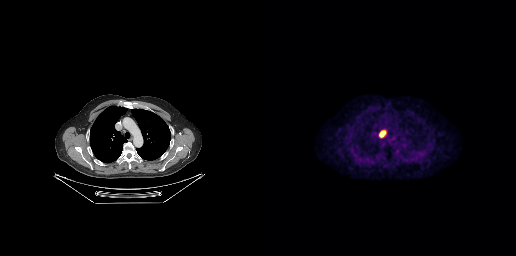
Two-panel axial: CT | PSMA PET, [18F]PSMA-1007 tracer. Acquired on GE Discovery 690. Slice 199 of 263. PET matrix 256×256, 2.7 mm in-plane voxel size.
Coordinates are pixels of the whole 516×256 image, on the PET (right) panel. PSMA-avid tumor lesion bounding boxes:
| # | x0 | y0 | x1 | y1 |
|---|---|---|---|---|
| 1 | 379 | 130 | 385 | 137 |